- Paired axial CT (left) and PSMA PET (right), 68Ga tracer
- acquired on Siemens Biograph mCT Flow 20
- slice position z = -1576 mm
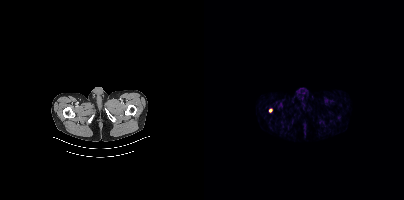
Findings: Coordinates are pixels of the whole 404×200 image, on the PET (right) panel. Small PSMA-avid focus (2 to 4 PET voxels across) near (center x, center y): (270, 110).